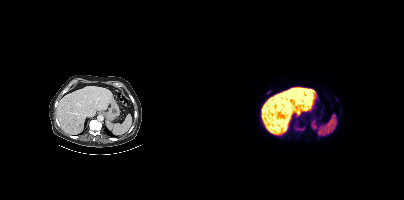
Technique: Paired axial CT (left) and PSMA PET (right), 18F-PSMA tracer. PET matrix 200×200, 4.1 mm in-plane voxel size.
Findings: Coordinates are pixels of the whole 404×200 image, on the PET (right) panel. PSMA-avid tumor lesion bounding boxes (x1, y1, x2, y2): x1=294 y1=126 x2=304 y2=130 / x1=267 y1=90 x2=270 y2=94.